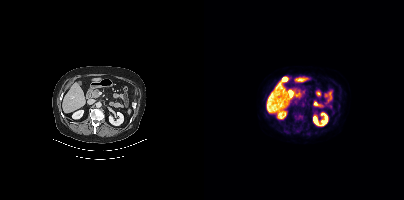
Negative for PSMA-avid disease on this slice.